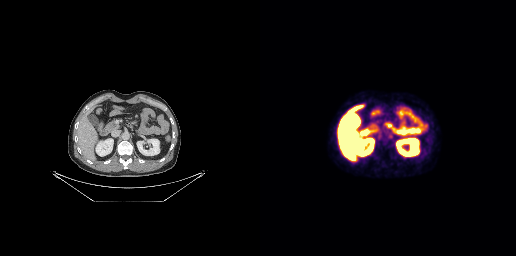
Findings: Coordinates are pixels of the whole 516×256 image, on the PET (right) panel. (showing 1 of 2 foci) PSMA-avid tumor lesion bounding box (x0,y0,x1,y1): [388,133,393,139].
Technique: Two-panel axial: CT | PSMA PET, 18F tracer. acquired on GE Discovery 690.